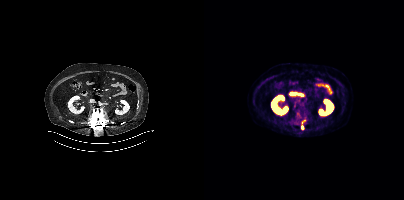
- Paired axial CT (left) and PSMA PET (right), 18F-PSMA tracer
Findings: Coordinates are pixels of the whole 404×200 image, on the PET (right) panel. Small PSMA-avid foci (2 to 4 PET voxels across) near (center x, center y): (303, 122); (302, 127).